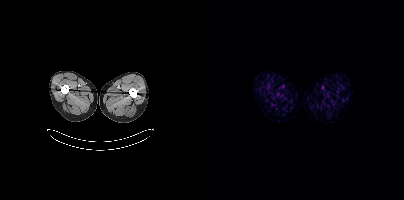
- Left: CT. Right: PSMA PET, same axial level, [18F]PSMA-1007 tracer
- slice 9 of 454
Findings: No PSMA-avid tumor lesions on this slice.